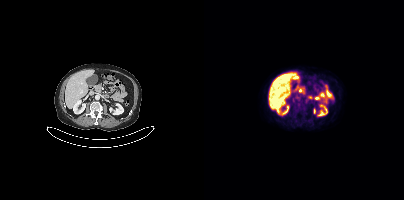
{"modality":"PSMA PET/CT","view":"axial","tracer":"18F","image_size":[404,200],"boxes_on":"pet_panel","coord_format":"x0,y0,x1,y1","psma_avid_lesions":false}